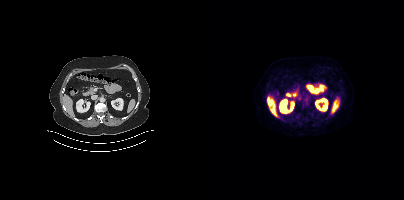
This slice has no annotated PSMA-avid lesion.
modality: PSMA PET/CT | tracer: 18F-PSMA | view: axial